Paired axial CT (left) and PSMA PET (right), [18F]PSMA-1007 tracer.
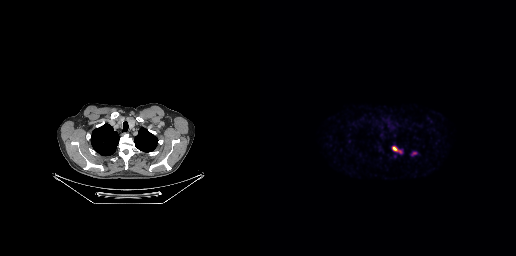
Coordinates are pixels of the whole 516×256 image, on the PET (right) panel. PSMA-avid tumor lesion bounding boxes:
| # | x0 | y0 | x1 | y1 |
|---|---|---|---|---|
| 1 | 392 | 146 | 401 | 153 |
Small PSMA-avid focus (2 to 4 PET voxels across) near (center x, center y): (414, 153).